Two-panel axial: CT | PSMA PET, 18F tracer. Acquired on Siemens Biograph mCT Flow 20.
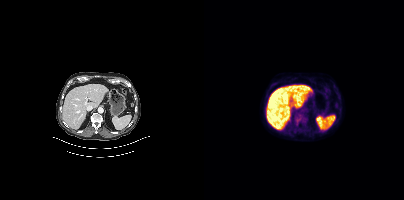
Coordinates are pixels of the whole 404×200 image, on the PET (right) panel. PSMA-avid tumor lesion bounding boxes:
| # | x0 | y0 | x1 | y1 |
|---|---|---|---|---|
| 1 | 295 | 119 | 299 | 124 |